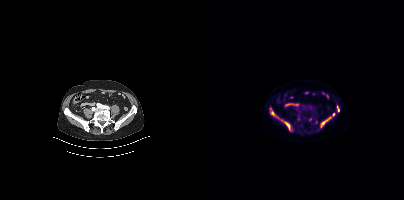
modality: PSMA PET/CT | tracer: 18F-PSMA | view: axial | PET matrix: 200×200
Coordinates are pixels of the whole 404×200 image, on the PET (right) panel. PSMA-avid tumor lesion bounding boxes (x0,y0,x1,y1): [321,113,335,127] [281,120,290,130] [270,112,277,117] [337,105,339,112]. Small PSMA-avid focus (2 to 4 PET voxels across) near (center x, center y): (310, 119).